A rectangular block over the head has been blanked out for de-identification. Left: CT. Right: PSMA PET, same axial level, [68Ga]Ga-PSMA-11 tracer.
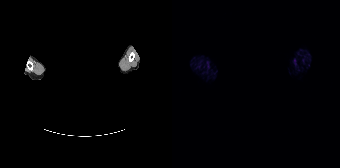
No PSMA-avid tumor lesions on this slice.